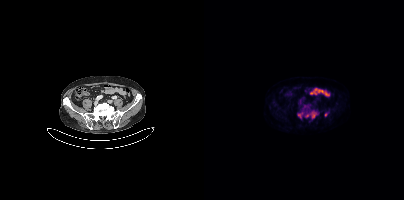
Coordinates are pixels of the whole 404×200 image, on the PET (right) panel. PSMA-avid tumor lesion bounding boxes (x0,y0,x1,y1): [310,111,316,118] [298,112,302,117]. Small PSMA-avid foci (2 to 4 PET voxels across) near (center x, center y): (325, 114) (306, 115).